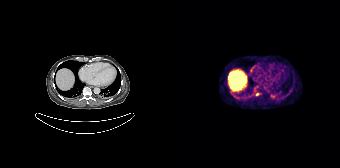
modality: PSMA PET/CT | tracer: [68Ga]Ga-PSMA-11 | view: axial | PET matrix: 168×168
Coordinates are pixels of the whole 340×168 image, on the PET (right) panel. Small PSMA-avid focus (2 to 4 PET voxels across) near (center x, center y): (257, 94).